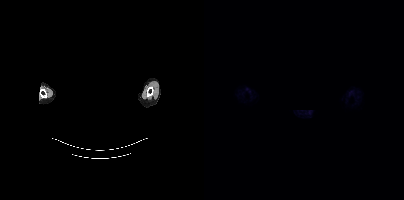
Technique: Two-panel axial: CT | PSMA PET, 68Ga tracer. slice 389 of 409. PET matrix 200×200, 4.1 mm in-plane voxel size.
Note: An anonymization step blacked out a rectangle over the head in this scan.
Findings: Negative for PSMA-avid disease on this slice.